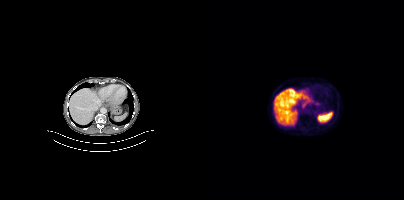
Left: CT. Right: PSMA PET, same axial level, 18F tracer. Coordinates are pixels of the whole 404×200 image, on the PET (right) panel. Small PSMA-avid focus (2 to 4 PET voxels across) near (center x, center y): (293, 122).